redaction: head region blanked (face removed) | modality: PSMA PET/CT | tracer: 68Ga-PSMA | view: axial
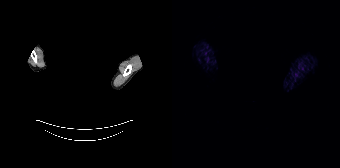
Negative for PSMA-avid disease on this slice.